Left: CT. Right: PSMA PET, same axial level, 18F tracer.
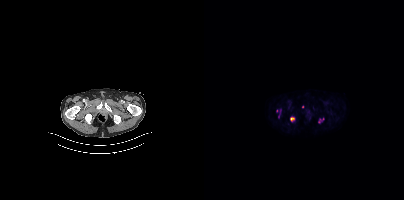
Coordinates are pixels of the whole 404×200 image, on the PET (right) panel. Small PSMA-avid foci (2 to 4 PET voxels across) near (center x, center y): (292, 119) | (319, 121).